Paired axial CT (left) and PSMA PET (right), [18F]PSMA-1007 tracer. Acquired on Siemens Biograph 64-4R TruePoint. PET matrix 168×168, 4.1 mm in-plane voxel size.
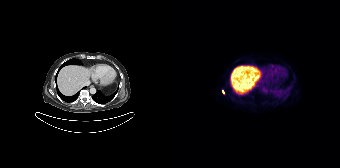
Coordinates are pixels of the whole 340×168 image, on the PET (right) panel. Small PSMA-avid focus (2 to 4 PET voxels across) near (center x, center y): (223, 91).